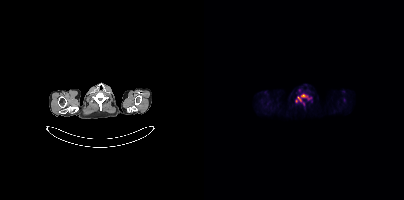
Findings: Coordinates are pixels of the whole 404×200 image, on the PET (right) panel. PSMA-avid tumor lesion bounding box (x0,y0,x1,y1): [295,93,311,105].
Technique: Two-panel axial: CT | PSMA PET, 18F-PSMA tracer. acquired on Siemens Biograph mCT Flow 20. PET matrix 200×200, 4.1 mm in-plane voxel size.